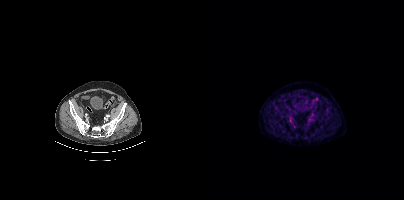
{"modality":"PSMA PET/CT","view":"axial","tracer":"18F","image_size":[404,200],"boxes_on":"pet_panel","coord_format":"x0,y0,x1,y1","psma_avid_lesions":false}